modality: PSMA PET/CT | tracer: [68Ga]Ga-PSMA-11 | view: axial
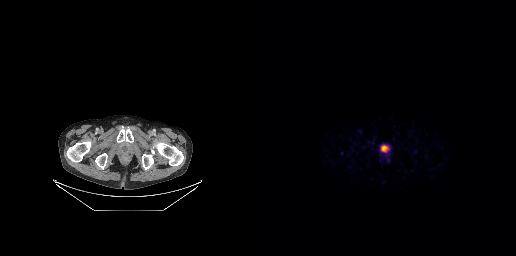
No PSMA-avid tumor lesions on this slice.